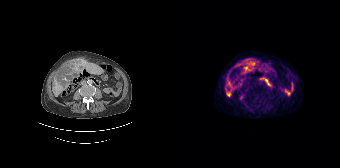
modality: PSMA PET/CT | tracer: 68Ga | view: axial | PET matrix: 168×168
Coordinates are pixels of the whole 340×168 image, on the PET (right) panel. (showing 4 of 5 foci) PSMA-avid tumor lesion bounding boxes (x0,y0,x1,y1): [250,61,256,66], [243,64,248,71], [227,92,230,96]. Small PSMA-avid focus (2 to 4 PET voxels across) near (center x, center y): (241, 80).